Paired axial CT (left) and PSMA PET (right), 18F tracer. Acquired on GE Discovery 690. Slice position z = -415 mm.
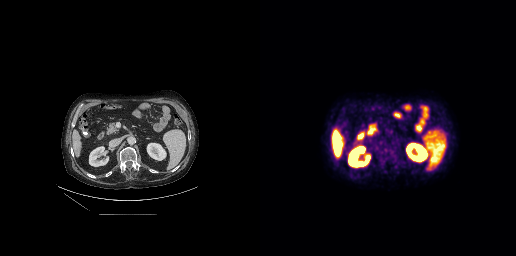
No tumor lesions annotated on this slice.